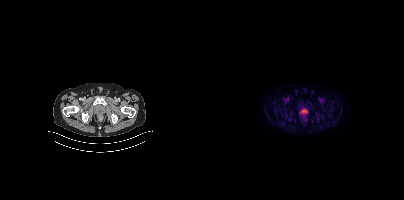
Coordinates are pixels of the whole 404×200 image, on the PET (right) panel. Small PSMA-avid focus (2 to 4 PET voxels across) near (center x, center y): (286, 116).